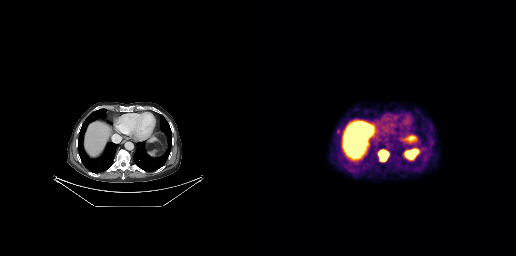
Left: CT. Right: PSMA PET, same axial level, [18F]PSMA-1007 tracer. Coordinates are pixels of the whole 516×256 image, on the PET (right) panel. PSMA-avid tumor lesion bounding box (x0, y0)-(x1, y1): (379, 150)-(388, 161).